Two-panel axial: CT | PSMA PET, 18F-PSMA tracer. Slice 104 of 413. PET matrix 200×200, 4.1 mm in-plane voxel size.
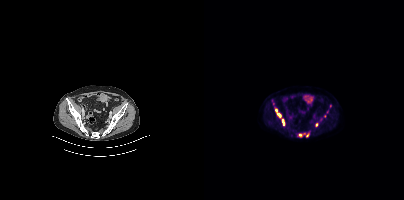
Coordinates are pixels of the whole 404×200 image, on the PET (right) panel. PSMA-avid tumor lesion bounding boxes (partial; 2 more foci not listed):
| # | x0 | y0 | x1 | y1 |
|---|---|---|---|---|
| 1 | 275 | 109 | 281 | 118 |
| 2 | 298 | 133 | 309 | 137 |
| 3 | 282 | 119 | 284 | 125 |
Small PSMA-avid focus (2 to 4 PET voxels across) near (center x, center y): (316, 124).